- any black rectangle over the head is a privacy mask, not anatomy
- Left: CT. Right: PSMA PET, same axial level, 18F-PSMA tracer
- slice position z = -352 mm
- PET matrix 200×200, 4.1 mm in-plane voxel size
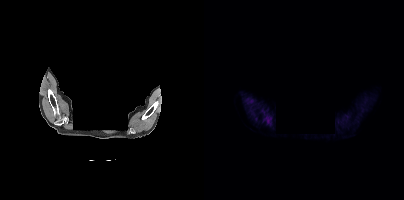
Findings: No tumor lesions annotated on this slice.